- Two-panel axial: CT | PSMA PET, [18F]PSMA-1007 tracer
- acquired on Siemens Biograph mCT Flow 20
- slice position z = 133 mm
- PET matrix 200×200, 4.1 mm in-plane voxel size
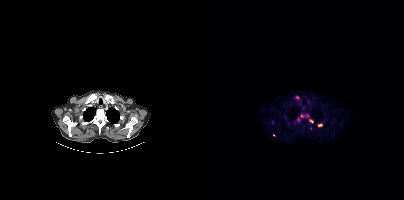
Findings: Coordinates are pixels of the whole 404×200 image, on the PET (right) panel. (showing 8 of 10 foci) PSMA-avid tumor lesion bounding boxes (x0, y0)-(x1, y1): (300, 113)-(309, 118) | (318, 124)-(322, 126). Small PSMA-avid foci (2 to 4 PET voxels across) near (center x, center y): (311, 120) | (295, 121) | (297, 97) | (298, 119) | (272, 121) | (303, 107).